Left: CT. Right: PSMA PET, same axial level, 18F tracer. Slice position z = -874 mm. PET matrix 200×200, 4.1 mm in-plane voxel size.
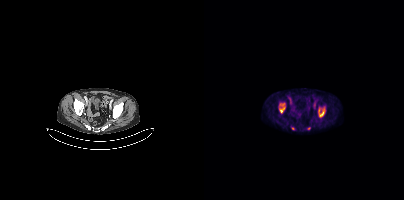
Coordinates are pixels of the whole 404×200 image, on the PET (right) panel. (showing 3 of 4 foci) PSMA-avid tumor lesion bounding boxes (x0,y0,x1,y1): [318,107,325,116], [279,103,285,113]. Small PSMA-avid focus (2 to 4 PET voxels across) near (center x, center y): (293, 128).